Paired axial CT (left) and PSMA PET (right), 68Ga tracer. Acquired on GE Discovery 690. PET matrix 256×256, 2.7 mm in-plane voxel size. De-identified by setting a box covering the face to black before release.
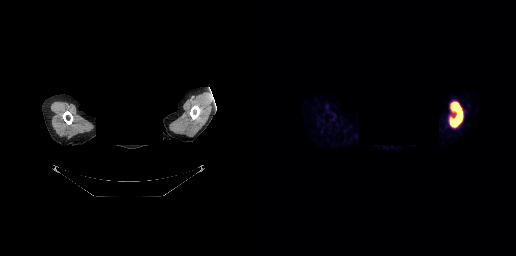
Coordinates are pixels of the whole 516×256 image, on the PET (right) panel. PSMA-avid tumor lesion bounding boxes:
| # | x0 | y0 | x1 | y1 |
|---|---|---|---|---|
| 1 | 449 | 102 | 463 | 127 |